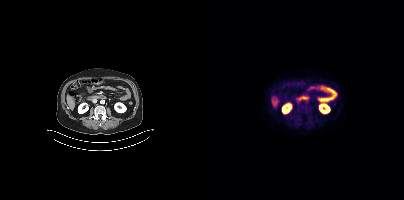
Paired axial CT (left) and PSMA PET (right), 18F tracer. Slice position z = -1468 mm. PET matrix 200×200, 4.1 mm in-plane voxel size. Coordinates are pixels of the whole 404×200 image, on the PET (right) panel. Small PSMA-avid focus (2 to 4 PET voxels across) near (center x, center y): (305, 112).